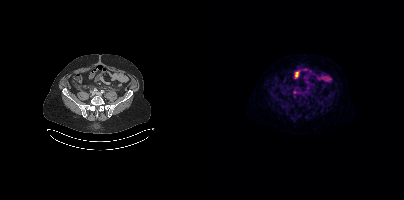
modality: PSMA PET/CT | tracer: 18F | view: axial
Coordinates are pixels of the whole 404×200 image, on the PET (right) panel. PSMA-avid tumor lesion bounding boxes (x0,y0,x1,y1): [293,94,296,98]; [304,96,306,100].